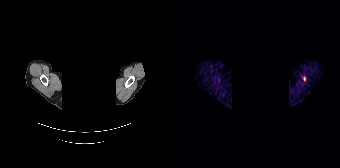
{"image_size":[340,168],"boxes_on":"pet_panel","coord_format":"x0,y0,x1,y1","lesion_bboxes":[],"small_foci_centers":[[304,78]],"modality":"PSMA PET/CT","view":"axial","tracer":"68Ga-PSMA","redaction":"privacy mask over head"}